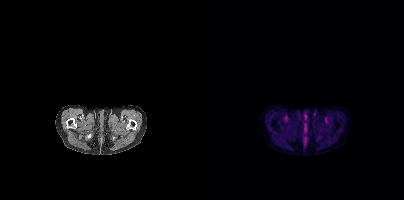
{"modality":"PSMA PET/CT","view":"axial","tracer":"18F","image_size":[404,200],"boxes_on":"pet_panel","coord_format":"x0,y0,x1,y1","psma_avid_lesions":false}